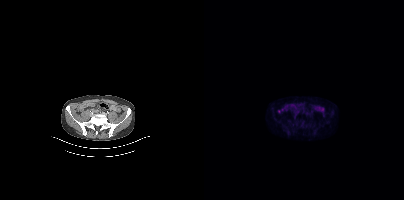
Coordinates are pixels of the whole 404×200 image, on the PET (right) panel. Small PSMA-avid focus (2 to 4 PET voxels across) near (center x, center y): (279, 111).